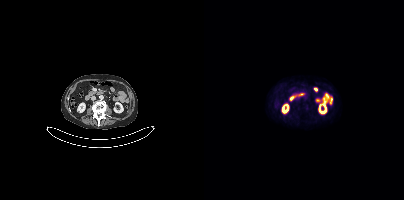
- Left: CT. Right: PSMA PET, same axial level, 18F tracer
- slice 160 of 391
Findings: Negative for PSMA-avid disease on this slice.